Paired axial CT (left) and PSMA PET (right), 18F tracer.
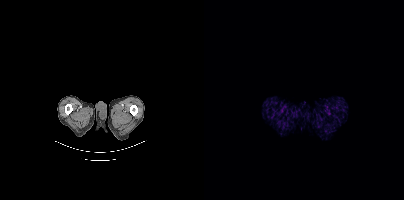
This slice has no annotated PSMA-avid lesion.